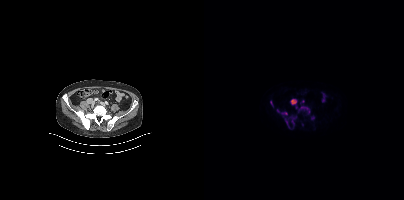
- Two-panel axial: CT | PSMA PET, [18F]PSMA-1007 tracer
- acquired on Siemens Biograph mCT Flow 20
Findings: Coordinates are pixels of the whole 404×200 image, on the PET (right) panel. PSMA-avid tumor lesion bounding boxes (x1, y1, x2, y2): x1=285 y1=115 x2=296 y2=129 / x1=298 y1=106 x2=309 y2=114 / x1=276 y1=109 x2=287 y2=115 / x1=290 y1=99 x2=296 y2=104 / x1=310 y1=115 x2=315 y2=120 / x1=270 y1=101 x2=272 y2=105. Small PSMA-avid focus (2 to 4 PET voxels across) near (center x, center y): (302, 124).